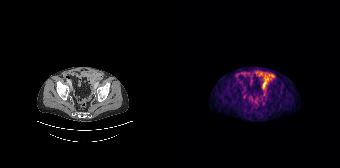
No tumor lesions annotated on this slice.